Paired axial CT (left) and PSMA PET (right), 18F tracer. PET matrix 256×256, 2.7 mm in-plane voxel size.
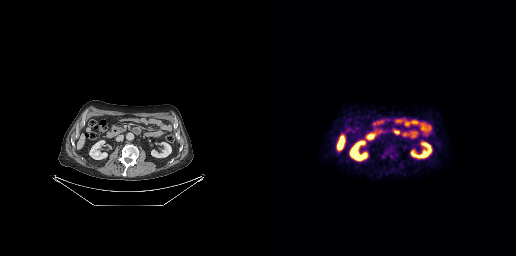
Coordinates are pixels of the whole 516×256 image, on the PET (right) panel. (showing 1 of 2 foci) Small PSMA-avid focus (2 to 4 PET voxels across) near (center x, center y): (386, 153).